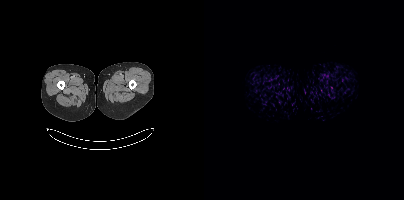
- Two-panel axial: CT | PSMA PET, 18F-PSMA tracer
- acquired on Siemens Biograph mCT Flow 20
- slice 3 of 435
Findings: This slice has no annotated PSMA-avid lesion.